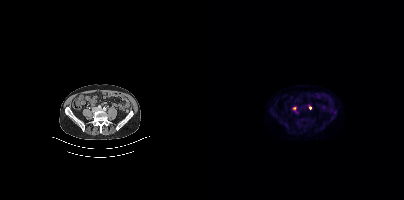
Two-panel axial: CT | PSMA PET, 18F tracer. Slice 138 of 427. Coordinates are pixels of the whole 404×200 image, on the PET (right) panel. Small PSMA-avid foci (2 to 4 PET voxels across) near (center x, center y): (310, 107); (294, 108).